modality: PSMA PET/CT | tracer: [18F]PSMA-1007 | view: axial | PET matrix: 200×200
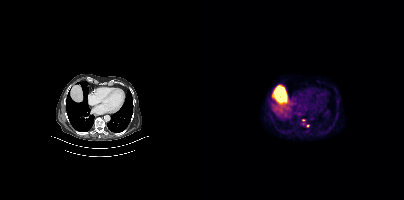
Coordinates are pixels of the whole 404×200 image, on the PET (right) panel. Small PSMA-avid foci (2 to 4 PET voxels across) near (center x, center y): (303, 119); (307, 125).